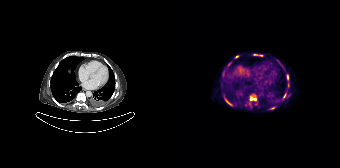
Coordinates are pixels of the whole 340×168 image, on the PET (right) panel. (showing 13 of 15 foci) PSMA-avid tumor lesion bounding boxes (x0,y0,x1,y1): [249,94,256,101]; [225,99,232,105]; [222,72,224,76]; [287,75,288,79]; [288,82,289,86]. Small PSMA-avid foci (2 to 4 PET voxels across) near (center x, center y): (284, 95); (255, 54); (236, 56); (273, 107); (261, 55); (229, 63); (249, 103); (277, 60).